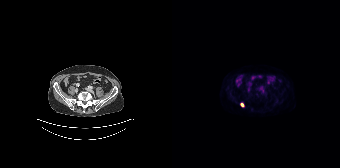
Findings: Coordinates are pixels of the whole 340×168 image, on the PET (right) panel. PSMA-avid tumor lesion bounding box (x0, y0)-(x1, y1): (240, 103)-(244, 106).
- Paired axial CT (left) and PSMA PET (right), [18F]PSMA-1007 tracer
- acquired on Siemens Biograph 64-4R TruePoint
- slice position z = -1182 mm
- PET matrix 168×168, 4.1 mm in-plane voxel size